modality: PSMA PET/CT | tracer: [68Ga]Ga-PSMA-11 | view: axial
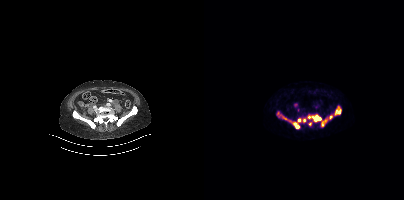
Coordinates are pixels of the whole 404×200 image, on the PET (right) panel. (showing 8 of 9 foci) PSMA-avid tumor lesion bounding boxes (x0, y0)-(x1, y1): (276, 111)-(289, 121) | (321, 115)-(332, 127) | (307, 115)-(321, 121) | (290, 120)-(300, 128) | (334, 106)-(341, 115). Small PSMA-avid foci (2 to 4 PET voxels across) near (center x, center y): (309, 123) | (299, 120) | (304, 120).